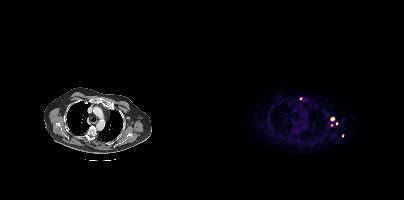
{"modality":"PSMA PET/CT","view":"axial","tracer":"18F","image_size":[404,200],"boxes_on":"pet_panel","coord_format":"x0,y0,x1,y1","partial":true,"lesion_bboxes":[],"small_foci_centers":[[332,118],[342,135],[300,98]]}